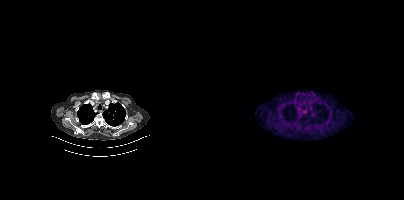
Negative for PSMA-avid disease on this slice.